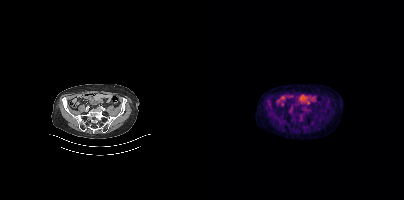
No PSMA-avid tumor lesions on this slice.